Left: CT. Right: PSMA PET, same axial level, [68Ga]Ga-PSMA-11 tracer. Slice 85 of 263. PET matrix 256×256, 2.7 mm in-plane voxel size.
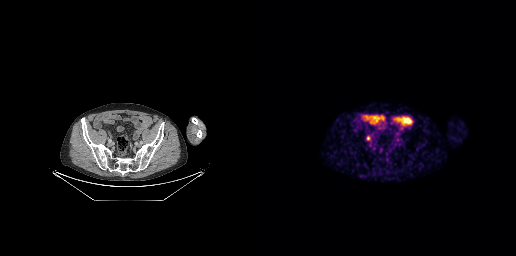
Coordinates are pixels of the whole 516×256 image, on the PET (right) panel. Small PSMA-avid focus (2 to 4 PET voxels across) near (center x, center y): (368, 138).